- Left: CT. Right: PSMA PET, same axial level, [18F]PSMA-1007 tracer
- slice 3 of 421
- PET matrix 200×200, 4.1 mm in-plane voxel size
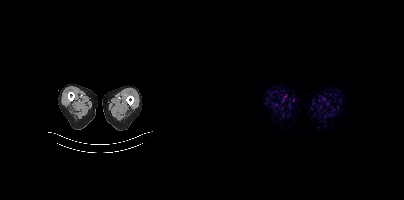
Findings: Negative for PSMA-avid disease on this slice.